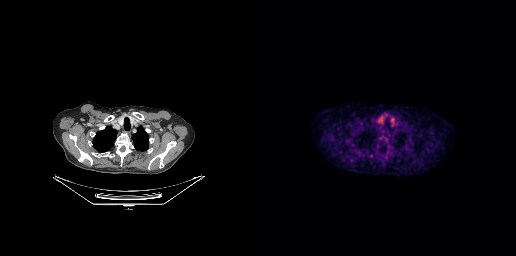
Findings: Negative for PSMA-avid disease on this slice.
Technique: Two-panel axial: CT | PSMA PET, 18F-PSMA tracer. acquired on GE Discovery 690. slice 221 of 263. PET matrix 256×256, 2.7 mm in-plane voxel size.